- Left: CT. Right: PSMA PET, same axial level, 18F tracer
- PET matrix 200×200, 4.1 mm in-plane voxel size
- any black rectangle over the head is a privacy mask, not anatomy
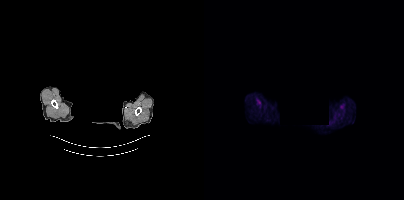
Findings: No PSMA-avid tumor lesions on this slice.